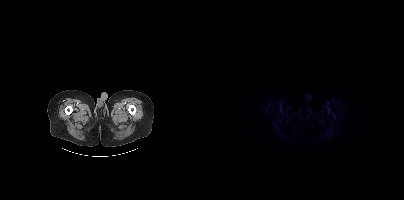
{"modality":"PSMA PET/CT","view":"axial","tracer":"18F","image_size":[404,200],"boxes_on":"pet_panel","coord_format":"x0,y0,x1,y1","psma_avid_lesions":false}